Left: CT. Right: PSMA PET, same axial level, 68Ga tracer. Slice 46 of 411.
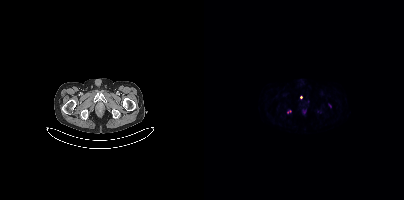
Coordinates are pixels of the whole 404×200 image, on the PET (right) panel. Small PSMA-avid foci (2 to 4 PET voxels across) near (center x, center y): (329, 105); (300, 97).